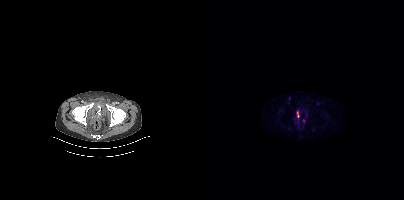
- Paired axial CT (left) and PSMA PET (right), 18F-PSMA tracer
- PET matrix 200×200, 4.1 mm in-plane voxel size
Findings: Coordinates are pixels of the whole 404×200 image, on the PET (right) panel. PSMA-avid tumor lesion bounding box (x0, y0)-(x1, y1): (297, 111)-(299, 117). Small PSMA-avid foci (2 to 4 PET voxels across) near (center x, center y): (304, 120) / (289, 98).